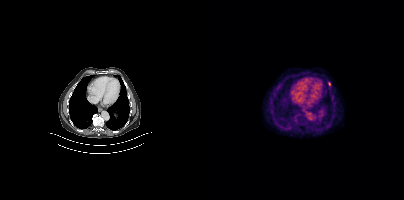
Coordinates are pixels of the whole 404×200 image, on the PET (right) panel. PSMA-avid tumor lesion bounding box (x0, y0)-(x1, y1): (328, 82)-(330, 86).